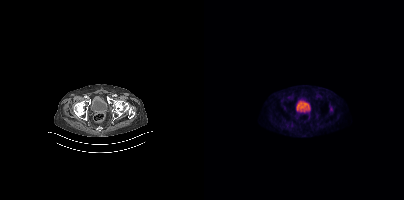
modality: PSMA PET/CT | tracer: 18F | view: axial
This slice has no annotated PSMA-avid lesion.